deidentification: rectangular block over head set to black | modality: PSMA PET/CT | tracer: 18F | view: axial
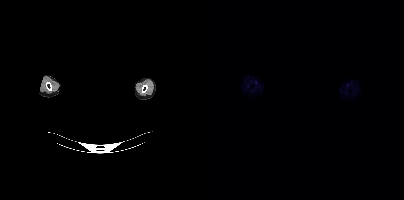
No PSMA-avid tumor lesions on this slice.